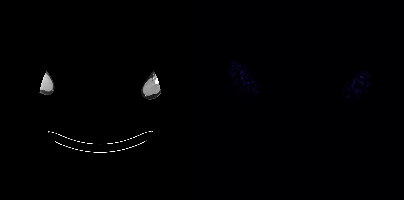
No PSMA-avid tumor lesions on this slice.
The head region is masked for de-identification.